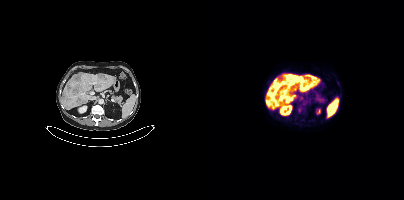
{"modality":"PSMA PET/CT","view":"axial","tracer":"18F","image_size":[404,200],"boxes_on":"pet_panel","coord_format":"x0,y0,x1,y1","lesion_bboxes":[[295,76,305,81],[274,82,280,89],[300,84,305,89],[300,96,303,100],[298,108,301,112]]}